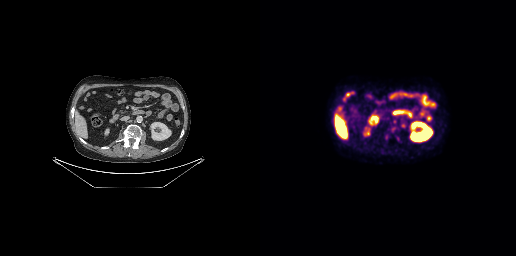
Coordinates are pixels of the whole 516×256 image, on the PET (right) panel. PSMA-avid tumor lesion bounding boxes (partial; 1 more focus not listed):
| # | x0 | y0 | x1 | y1 |
|---|---|---|---|---|
| 1 | 391 | 127 | 396 | 132 |
Small PSMA-avid foci (2 to 4 PET voxels across) near (center x, center y): (394, 121); (386, 137).
Left: CT. Right: PSMA PET, same axial level, 18F-PSMA tracer. Acquired on GE Discovery 690. PET matrix 256×256, 2.7 mm in-plane voxel size.